Paired axial CT (left) and PSMA PET (right), 18F-PSMA tracer. PET matrix 200×200, 4.1 mm in-plane voxel size.
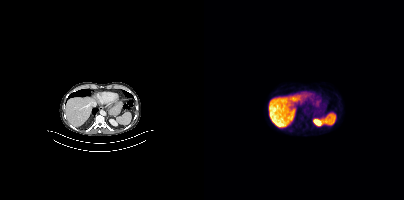
No PSMA-avid tumor lesions on this slice.